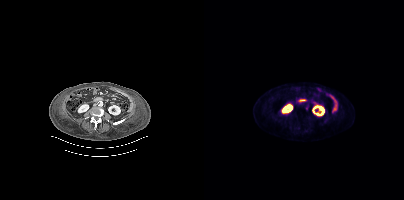
{"modality":"PSMA PET/CT","view":"axial","tracer":"18F","image_size":[404,200],"boxes_on":"pet_panel","coord_format":"x0,y0,x1,y1","partial":true,"lesion_bboxes":[]}